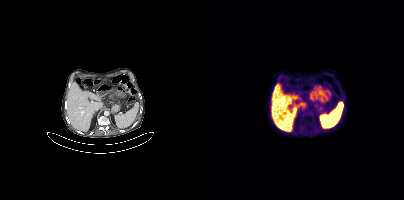
No tumor lesions annotated on this slice.